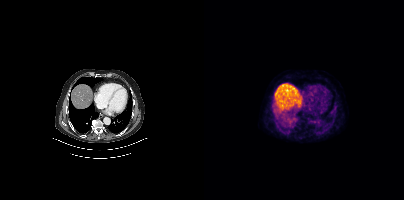
{"modality":"PSMA PET/CT","view":"axial","tracer":"18F","image_size":[404,200],"boxes_on":"pet_panel","coord_format":"x0,y0,x1,y1","psma_avid_lesions":false}